- Left: CT. Right: PSMA PET, same axial level, 18F-PSMA tracer
- PET matrix 200×200, 4.1 mm in-plane voxel size
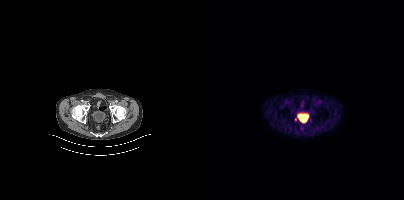
Findings: Negative for PSMA-avid disease on this slice.